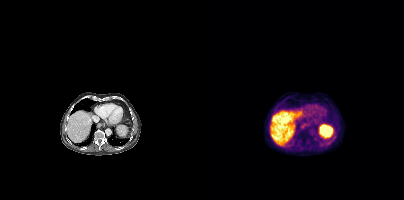
Two-panel axial: CT | PSMA PET, 18F tracer. Acquired on Siemens Biograph mCT Flow 20. Slice position z = -78 mm. No PSMA-avid tumor lesions on this slice.